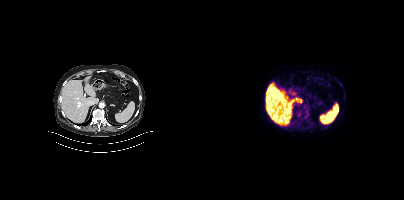
No PSMA-avid tumor lesions on this slice.